Paired axial CT (left) and PSMA PET (right), 18F tracer.
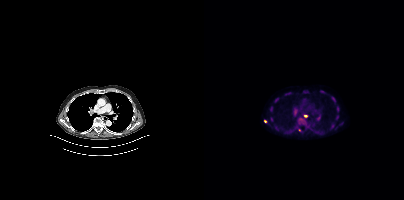
Coordinates are pixels of the whole 404×200 image, on the PET (right) panel. PSMA-avid tumor lesion bounding boxes (partial; 3 more foci not listed):
| # | x0 | y0 | x1 | y1 |
|---|---|---|---|---|
| 1 | 331 | 96 | 335 | 102 |
| 2 | 337 | 106 | 339 | 111 |
| 3 | 264 | 119 | 267 | 123 |
| 4 | 303 | 90 | 307 | 93 |
Small PSMA-avid foci (2 to 4 PET voxels across) near (center x, center y): (289, 93); (271, 108); (305, 115); (337, 116); (271, 119); (277, 98).